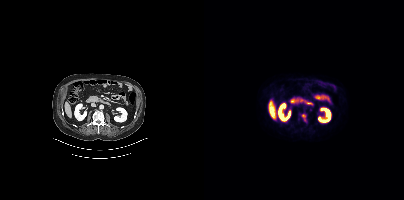
Findings: Coordinates are pixels of the whole 404×200 image, on the PET (right) panel. (showing 1 of 2 foci) PSMA-avid tumor lesion bounding box (x0,y0,x1,y1): [302,114,305,118].
- Paired axial CT (left) and PSMA PET (right), 18F-PSMA tracer
- acquired on Siemens Biograph mCT Flow 20
- slice 207 of 450